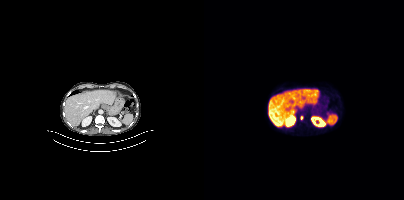
Two-panel axial: CT | PSMA PET, 18F tracer. Coordinates are pixels of the whole 404×200 image, on the PET (right) panel. Small PSMA-avid focus (2 to 4 PET voxels across) near (center x, center y): (301, 117).